Technique: Paired axial CT (left) and PSMA PET (right), [18F]PSMA-1007 tracer. acquired on Siemens Biograph mCT Flow 20. PET matrix 200×200, 4.1 mm in-plane voxel size.
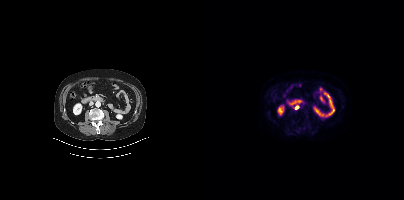
Findings: Coordinates are pixels of the whole 404×200 image, on the PET (right) panel. PSMA-avid tumor lesion bounding box (x0,y0,x1,y1): [293,106,298,108].